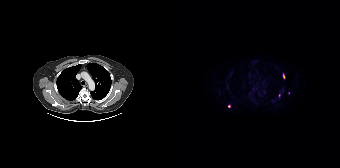
Two-panel axial: CT | PSMA PET, [18F]PSMA-1007 tracer. Acquired on Siemens Biograph 64-4R TruePoint. Coordinates are pixels of the whole 340×168 image, on the PET (right) panel. (showing 2 of 4 foci) PSMA-avid tumor lesion bounding box (x1, y1, x2, y2): x1=283 y1=74 x2=284 y2=78. Small PSMA-avid focus (2 to 4 PET voxels across) near (center x, center y): (229, 106).